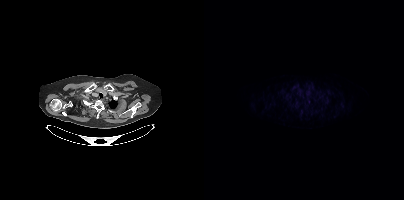
Left: CT. Right: PSMA PET, same axial level, [18F]PSMA-1007 tracer. Acquired on Siemens Biograph mCT Flow 20. Slice position z = -243 mm. PET matrix 200×200, 4.1 mm in-plane voxel size. No tumor lesions annotated on this slice.